modality: PSMA PET/CT | tracer: [18F]PSMA-1007 | view: axial | PET matrix: 200×200 | deidentification: head region blacked out before release
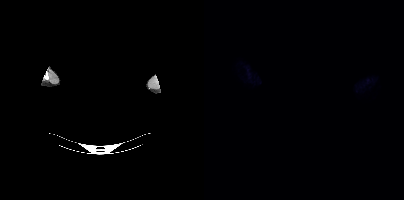
No tumor lesions annotated on this slice.